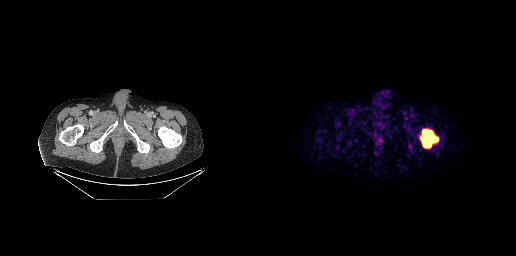
modality: PSMA PET/CT | tracer: 68Ga | view: axial
Coordinates are pixels of the whole 516×256 image, on the PET (right) panel. PSMA-avid tumor lesion bounding box (x1, y1, x2, y2): x1=420 y1=129 x2=438 y2=148.